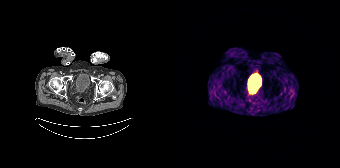
{"modality":"PSMA PET/CT","view":"axial","tracer":"[68Ga]Ga-PSMA-11","image_size":[340,168],"boxes_on":"pet_panel","coord_format":"x0,y0,x1,y1","psma_avid_lesions":false}